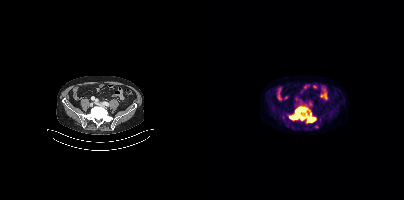
- Two-panel axial: CT | PSMA PET, 18F-PSMA tracer
- acquired on Siemens Biograph mCT Flow 20
- PET matrix 200×200, 4.1 mm in-plane voxel size
Findings: Coordinates are pixels of the whole 404×200 image, on the PET (right) panel. (showing 2 of 3 foci) PSMA-avid tumor lesion bounding box (x0, y0)-(x1, y1): (289, 107)-(316, 123). Small PSMA-avid focus (2 to 4 PET voxels across) near (center x, center y): (316, 126).